Paired axial CT (left) and PSMA PET (right), 18F tracer. Acquired on Siemens Biograph mCT Flow 20. PET matrix 200×200, 4.1 mm in-plane voxel size.
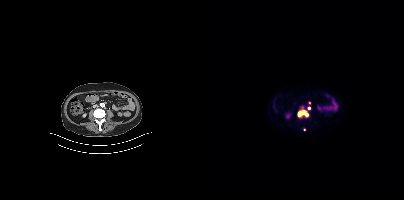
Coordinates are pixels of the whole 404×200 image, on the PET (right) panel. PSMA-avid tumor lesion bounding boxes:
| # | x0 | y0 | x1 | y1 |
|---|---|---|---|---|
| 1 | 298 | 110 | 308 | 116 |
Small PSMA-avid foci (2 to 4 PET voxels across) near (center x, center y): (309, 108); (304, 129).